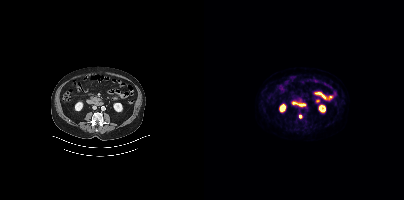
- Two-panel axial: CT | PSMA PET, 18F tracer
- acquired on Siemens Biograph mCT Flow 20
- slice 179 of 405
Findings: Only PSMA-avid lesion pieces thinner than 2 PET voxels on this slice (not listed).